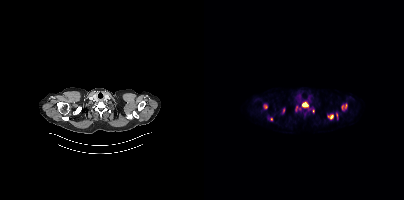
Technique: Two-panel axial: CT | PSMA PET, 18F tracer. acquired on Siemens Biograph mCT Flow 20. PET matrix 200×200, 4.1 mm in-plane voxel size.
Findings: Coordinates are pixels of the whole 404×200 image, on the PET (right) panel. (showing 7 of 12 foci) PSMA-avid tumor lesion bounding boxes (x1, y1, x2, y2): x1=302 y1=102 x2=308 y2=106 | x1=345 y1=104 x2=346 y2=108. Small PSMA-avid foci (2 to 4 PET voxels across) near (center x, center y): (265, 106) | (331, 116) | (297, 107) | (283, 109) | (271, 118).